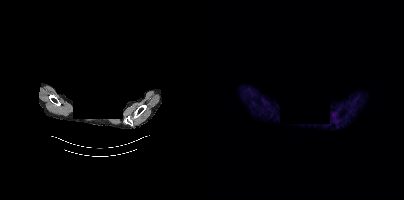
De-identified by setting a box covering the face to black before release. Two-panel axial: CT | PSMA PET, 68Ga-PSMA tracer. Acquired on Siemens Biograph mCT Flow 20. No PSMA-avid tumor lesions on this slice.